- Two-panel axial: CT | PSMA PET, 18F tracer
- acquired on Siemens Biograph mCT Flow 20
- slice position z = -326 mm
- PET matrix 200×200, 4.1 mm in-plane voxel size
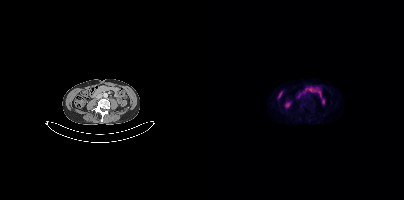
Findings: No tumor lesions annotated on this slice.